Technique: Left: CT. Right: PSMA PET, same axial level, [68Ga]Ga-PSMA-11 tracer. slice position z = -1020 mm. PET matrix 256×256, 2.7 mm in-plane voxel size.
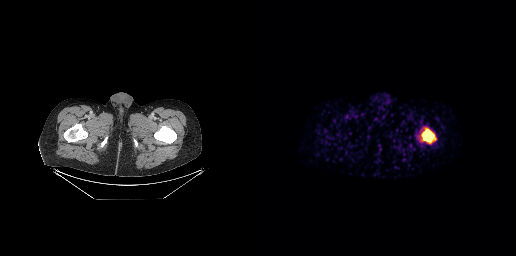
Findings: Coordinates are pixels of the whole 516×256 image, on the PET (right) panel. PSMA-avid tumor lesion bounding box (x0,y0,x1,y1): [421,128,436,143].